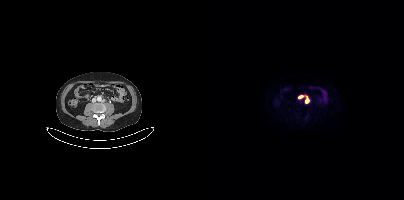
Coordinates are pixels of the whole 404×200 image, on the PET (right) panel. PSMA-avid tumor lesion bounding box (x0,y0,x1,y1): [298,96,302,98]. Small PSMA-avid foci (2 to 4 PET voxels across) near (center x, center y): (307, 100) (305, 96). Paired axial CT (left) and PSMA PET (right), [68Ga]Ga-PSMA-11 tracer.